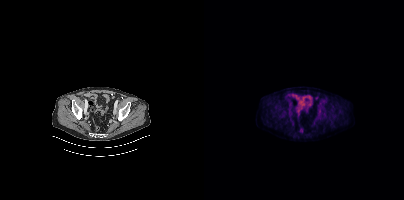
No tumor lesions annotated on this slice.